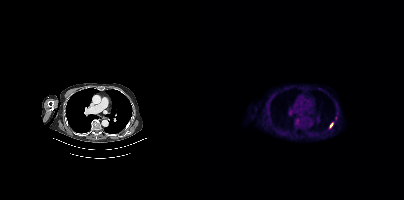
{"modality":"PSMA PET/CT","view":"axial","tracer":"18F-PSMA","image_size":[404,200],"boxes_on":"pet_panel","coord_format":"x0,y0,x1,y1","partial":true,"lesion_bboxes":[[329,122,333,128]]}